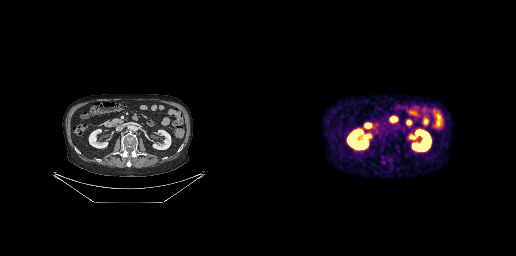
This slice has no annotated PSMA-avid lesion.